- Left: CT. Right: PSMA PET, same axial level, [18F]PSMA-1007 tracer
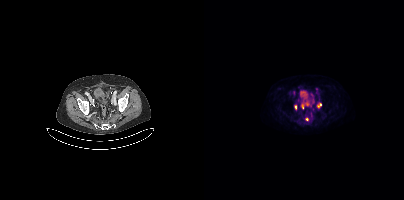
Findings: Coordinates are pixels of the whole 404×200 image, on the PET (right) panel. (showing 4 of 6 foci) PSMA-avid tumor lesion bounding boxes (x0,y0,x1,y1): [317,103,321,107] [294,105,297,109] [301,103,303,109]. Small PSMA-avid focus (2 to 4 PET voxels across) near (center x, center y): (307, 119).